- Paired axial CT (left) and PSMA PET (right), 68Ga tracer
- acquired on Siemens Biograph 64-4R TruePoint
- slice position z = -1314 mm
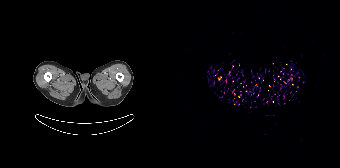
Findings: Coordinates are pixels of the whole 340×168 image, on the PET (right) panel. Small PSMA-avid focus (2 to 4 PET voxels across) near (center x, center y): (219, 79).